Left: CT. Right: PSMA PET, same axial level, [18F]PSMA-1007 tracer. Slice 41 of 263. PET matrix 256×256, 2.7 mm in-plane voxel size.
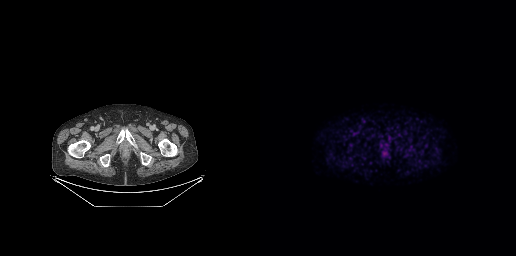
This slice has no annotated PSMA-avid lesion.